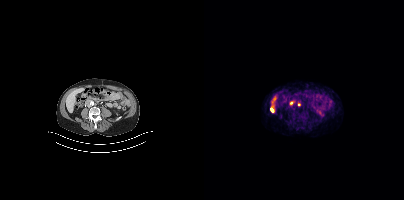
Findings: Coordinates are pixels of the whole 404×200 image, on the PET (right) panel. Small PSMA-avid foci (2 to 4 PET voxels across) near (center x, center y): (291, 102); (272, 110); (299, 104).
- Left: CT. Right: PSMA PET, same axial level, [68Ga]Ga-PSMA-11 tracer
- acquired on Siemens Biograph mCT Flow 20